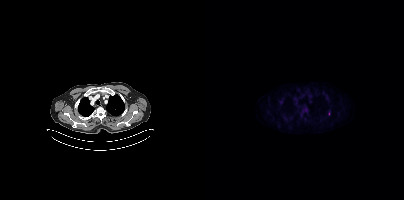
{"modality":"PSMA PET/CT","view":"axial","tracer":"18F","image_size":[404,200],"boxes_on":"pet_panel","coord_format":"x0,y0,x1,y1","partial":true,"lesion_bboxes":[],"small_foci_centers":[[328,113]]}